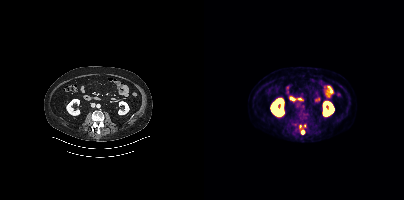
Coordinates are pixels of the whole 404×200 image, on the PET (right) panel. (showing 2 of 3 foci) Small PSMA-avid foci (2 to 4 PET voxels across) near (center x, center y): (302, 132) / (300, 126). Two-panel axial: CT | PSMA PET, 18F-PSMA tracer.